modality: PSMA PET/CT | tracer: [68Ga]Ga-PSMA-11 | view: axial | PET matrix: 256×256
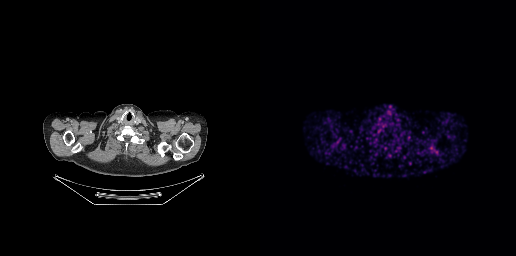
Negative for PSMA-avid disease on this slice.